Technique: Two-panel axial: CT | PSMA PET, [18F]PSMA-1007 tracer.
Note: The head region is masked for de-identification.
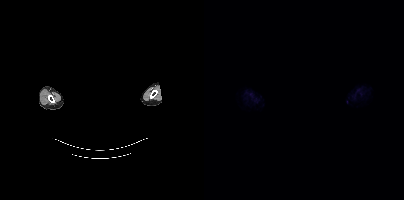
Findings: No PSMA-avid tumor lesions on this slice.